Technique: Two-panel axial: CT | PSMA PET, 18F-PSMA tracer. PET matrix 200×200, 4.1 mm in-plane voxel size.
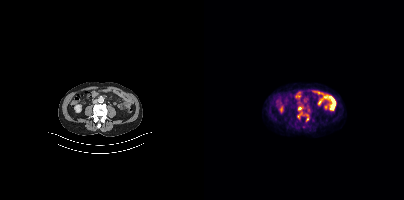
Findings: Coordinates are pixels of the whole 404×200 image, on the PET (right) panel. (showing 2 of 3 foci) Small PSMA-avid foci (2 to 4 PET voxels across) near (center x, center y): (299, 108) / (307, 119).